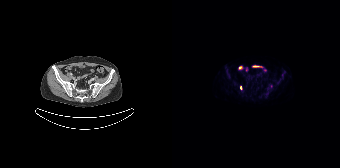
{"modality":"PSMA PET/CT","view":"axial","tracer":"[18F]PSMA-1007","image_size":[340,168],"boxes_on":"pet_panel","coord_format":"x0,y0,x1,y1","lesion_bboxes":[],"small_foci_centers":[[240,87]]}